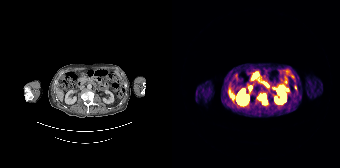
Coordinates are pixels of the whole 340×168 image, on the PET (right) panel. PSMA-avid tumor lesion bounding box (x1, y1, x2, y2): x1=259 y1=94 x2=266 y2=104. Paired axial CT (left) and PSMA PET (right), [68Ga]Ga-PSMA-11 tracer. Acquired on Siemens Biograph 64-4R TruePoint. PET matrix 168×168, 4.1 mm in-plane voxel size.